- Paired axial CT (left) and PSMA PET (right), [68Ga]Ga-PSMA-11 tracer
- slice 70 of 299
- PET matrix 256×256, 2.7 mm in-plane voxel size
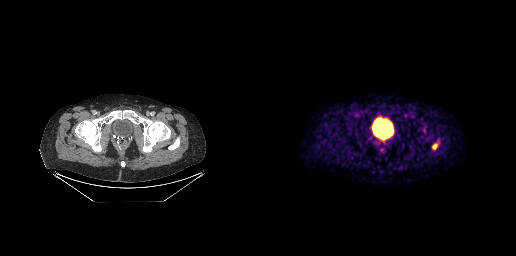
Findings: Coordinates are pixels of the whole 516×256 image, on the PET (right) panel. PSMA-avid tumor lesion bounding box (x0,y0,x1,y1): [433,144,436,148].